modality: PSMA PET/CT | tracer: 68Ga-PSMA | view: axial
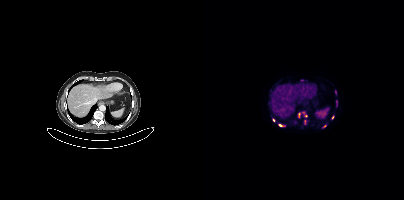
Coordinates are pixels of the whole 404×200 image, on the PET (right) panel. (showing 8 of 9 foci) PSMA-avid tumor lesion bounding boxes (x0,y0,x1,y1): [279,124,284,126]; [336,102,337,106]; [303,113,307,116]; [335,90,336,94]. Small PSMA-avid foci (2 to 4 PET voxels across) near (center x, center y): (333, 117); (324, 126); (273, 120); (304, 121).